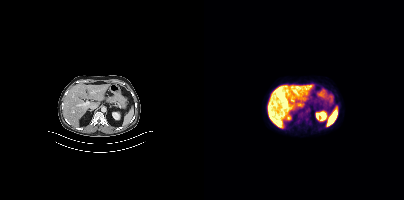
{"modality":"PSMA PET/CT","view":"axial","tracer":"[18F]PSMA-1007","image_size":[404,200],"boxes_on":"pet_panel","coord_format":"x0,y0,x1,y1","psma_avid_lesions":false}